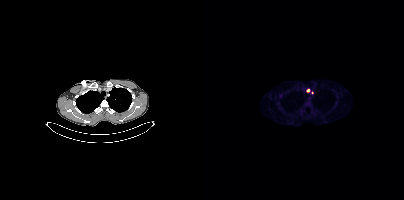
Findings: Coordinates are pixels of the whole 404×200 image, on the PET (right) panel. Small PSMA-avid foci (2 to 4 PET voxels across) near (center x, center y): (308, 90) / (312, 92).
Technique: Two-panel axial: CT | PSMA PET, [18F]PSMA-1007 tracer. acquired on Siemens Biograph mCT Flow 20. PET matrix 200×200, 4.1 mm in-plane voxel size.